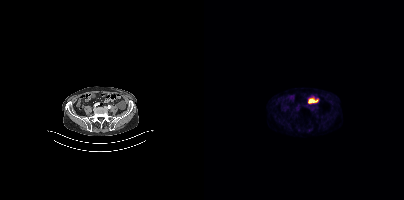
modality: PSMA PET/CT | tracer: 18F | view: axial | PET matrix: 200×200
This slice has no annotated PSMA-avid lesion.